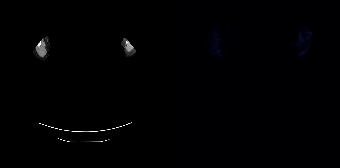
{"modality":"PSMA PET/CT","view":"axial","tracer":"18F-PSMA","image_size":[340,168],"boxes_on":"pet_panel","coord_format":"x0,y0,x1,y1","redaction":"facial region redacted","psma_avid_lesions":false}